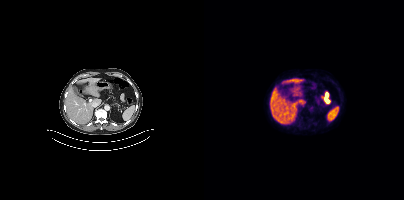
No tumor lesions annotated on this slice.